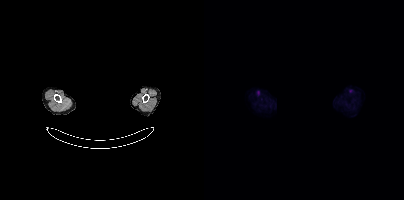
Negative for PSMA-avid disease on this slice. De-identified by setting a box covering the face to black before release. Paired axial CT (left) and PSMA PET (right), [18F]PSMA-1007 tracer. Slice 369 of 401.